Two-panel axial: CT | PSMA PET, 18F-PSMA tracer. Acquired on Siemens Biograph mCT Flow 20. Slice position z = -1039 mm.
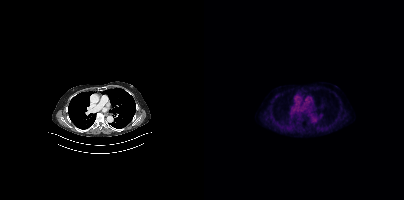
Coordinates are pixels of the whole 404×200 image, on the PET (right) panel. Small PSMA-avid focus (2 to 4 PET voxels across) near (center x, center y): (276, 96).